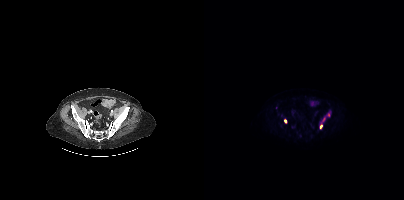
Coordinates are pixels of the whole 404×200 image, on the PET (right) panel. PSMA-avid tumor lesion bounding boxes (x1, y1, x2, y2): x1=320 y1=117 x2=325 y2=128; x1=284 y1=119 x2=286 y2=123. Small PSMA-avid focus (2 to 4 PET voxels across) near (center x, center y): (328, 114).
modality: PSMA PET/CT | tracer: 18F-PSMA | view: axial